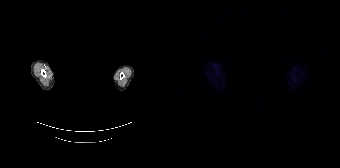
- the head region is masked for de-identification
- Left: CT. Right: PSMA PET, same axial level, 68Ga-PSMA tracer
- acquired on Siemens Biograph 64-4R TruePoint
- slice position z = -632 mm
- PET matrix 168×168, 4.1 mm in-plane voxel size
Findings: Negative for PSMA-avid disease on this slice.